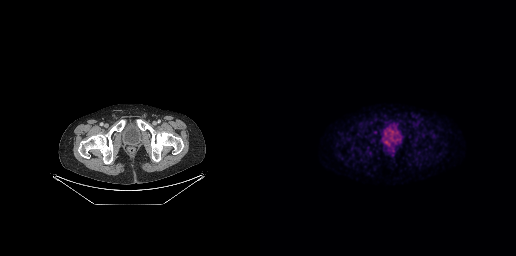
{"image_size":[516,256],"boxes_on":"pet_panel","coord_format":"x0,y0,x1,y1","psma_avid_lesions":false,"modality":"PSMA PET/CT","view":"axial","tracer":"18F"}